- Left: CT. Right: PSMA PET, same axial level, [18F]PSMA-1007 tracer
- acquired on Siemens Biograph mCT Flow 20
- slice 291 of 401
- PET matrix 200×200, 4.1 mm in-plane voxel size
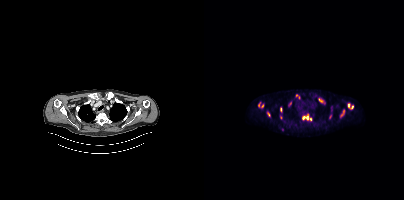
Findings: Coordinates are pixels of the whole 404×200 image, on the PET (right) panel. (showing 13 of 14 foci) PSMA-avid tumor lesion bounding boxes (x0,y0,x1,y1): [347,103,353,109], [302,116,308,119], [318,98,324,103], [340,110,344,116], [288,101,291,106]. Small PSMA-avid foci (2 to 4 PET voxels across) near (center x, center y): (280, 109), (268, 114), (280, 117), (310, 119), (296, 95), (258, 104), (330, 116), (262, 105).